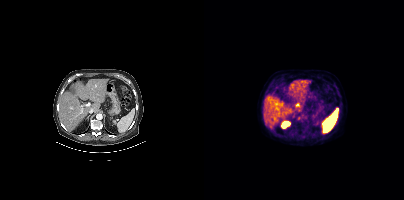
Technique: Left: CT. Right: PSMA PET, same axial level, 18F tracer. slice 252 of 448. PET matrix 200×200, 4.1 mm in-plane voxel size.
Findings: Coordinates are pixels of the whole 404×200 image, on the PET (right) panel. Small PSMA-avid focus (2 to 4 PET voxels across) near (center x, center y): (298, 118).